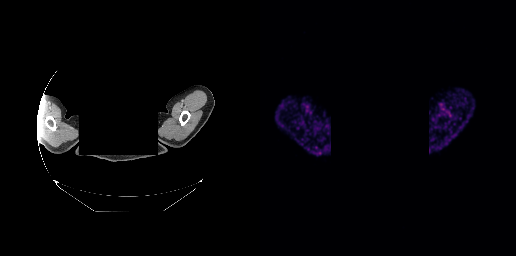
Findings: No tumor lesions annotated on this slice.
- Two-panel axial: CT | PSMA PET, 68Ga-PSMA tracer
- slice position z = -127 mm
- head region blanked for anonymization (face removed)